Two-panel axial: CT | PSMA PET, [18F]PSMA-1007 tracer. Acquired on Siemens Biograph mCT Flow 20. Slice position z = 14 mm. PET matrix 200×200, 4.1 mm in-plane voxel size.
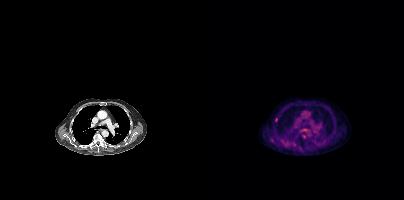
Coordinates are pixels of the whole 404×200 image, on the PET (right) panel. (showing 2 of 3 foci) Small PSMA-avid foci (2 to 4 PET voxels across) near (center x, center y): (276, 119); (294, 144).